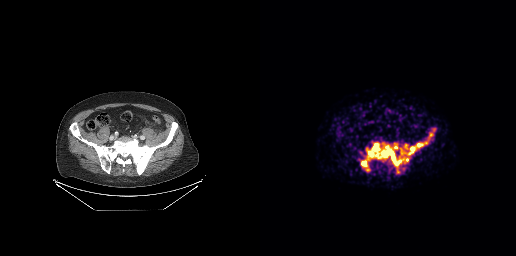
Findings: Coordinates are pixels of the whole 516×256 image, on the PET (right) panel. (showing 6 of 8 foci) PSMA-avid tumor lesion bounding boxes (x0, y0)-(x1, y1): (361, 143)-(408, 166); (400, 143)-(423, 155); (429, 133)-(432, 138); (405, 144)-(407, 149). Small PSMA-avid foci (2 to 4 PET voxels across) near (center x, center y): (426, 142); (367, 169).
Technique: Two-panel axial: CT | PSMA PET, [68Ga]Ga-PSMA-11 tracer. acquired on GE Discovery 690. PET matrix 256×256, 2.7 mm in-plane voxel size.